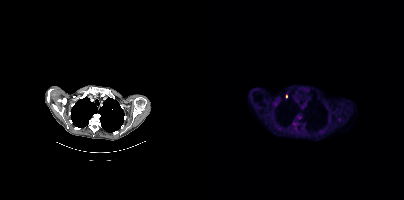
modality: PSMA PET/CT | tracer: 18F | view: axial
Coordinates are pixels of the whole 404×200 image, on the PET (right) panel. Small PSMA-avid focus (2 to 4 PET voxels across) near (center x, center y): (286, 96).